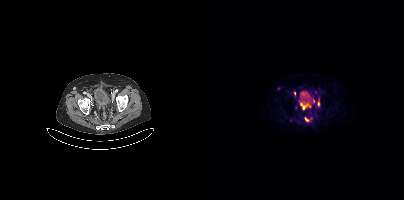
Findings: Coordinates are pixels of the whole 404×200 image, on the PET (right) panel. (showing 5 of 6 foci) PSMA-avid tumor lesion bounding boxes (x1, y1, x2, y2): x1=299 y1=101 x2=306 y2=110 / x1=305 y1=117 x2=308 y2=121 / x1=317 y1=101 x2=319 y2=105 / x1=313 y1=99 x2=314 y2=103. Small PSMA-avid focus (2 to 4 PET voxels across) near (center x, center y): (294, 93).
- Left: CT. Right: PSMA PET, same axial level, 18F tracer
- slice position z = -52 mm